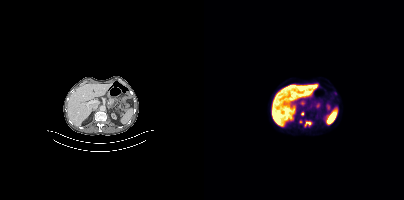
Coordinates are pixels of the whole 404×200 image, on the PET (right) panel. (showing 3 of 4 foci) PSMA-avid tumor lesion bounding box (x0,y0,x1,y1): [306,121,311,124]. Small PSMA-avid foci (2 to 4 PET voxels across) near (center x, center y): (302, 113), (300, 121).